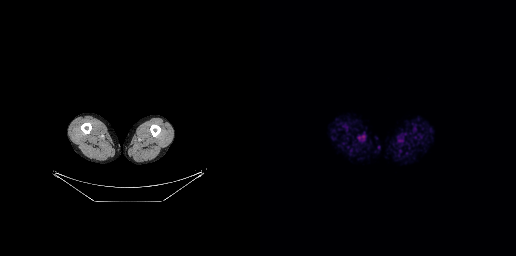
No tumor lesions annotated on this slice.